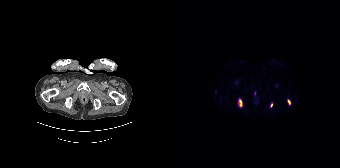
Coordinates are pixels of the whole 340×168 image, on the PET (right) panel. PSMA-avid tumor lesion bounding boxes (x0, y0)-(x1, y1): (238, 98)-(242, 107); (288, 100)-(290, 104). Small PSMA-avid focus (2 to 4 PET voxels across) near (center x, center y): (271, 104).
modality: PSMA PET/CT | tracer: 18F-PSMA | view: axial